- Paired axial CT (left) and PSMA PET (right), [68Ga]Ga-PSMA-11 tracer
- acquired on Siemens Biograph 64-4R TruePoint
- slice position z = -1425 mm
- PET matrix 168×168, 4.1 mm in-plane voxel size
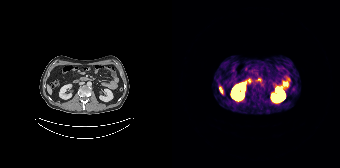
Findings: No PSMA-avid tumor lesions on this slice.